- Two-panel axial: CT | PSMA PET, [68Ga]Ga-PSMA-11 tracer
- acquired on Siemens Biograph 64-4R TruePoint
- PET matrix 168×168, 4.1 mm in-plane voxel size
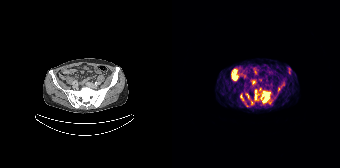
Findings: Coordinates are pixels of the whole 340×168 image, on the PET (right) panel. (showing 7 of 10 foci) PSMA-avid tumor lesion bounding boxes (x0,y0,x1,y1): [262,91,270,102] [245,93,252,103] [240,94,244,101] [255,94,256,99]. Small PSMA-avid foci (2 to 4 PET voxels across) near (center x, center y): (255, 91) (246, 104) (278, 89).